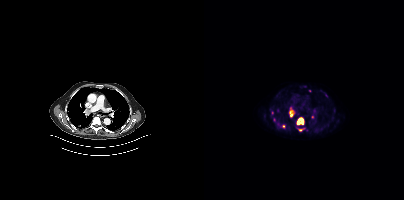
Coordinates are pixels of the whole 404×200 image, on the PET (right) panel. PSMA-avid tumor lesion bounding boxes (x0, y0)-(x1, y1): (297, 117)-(303, 124); (289, 109)-(293, 116). Small PSMA-avid foci (2 to 4 PET voxels across) near (center x, center y): (300, 130); (272, 112); (274, 119); (283, 126); (309, 90); (312, 116). Left: CT. Right: PSMA PET, same axial level, [18F]PSMA-1007 tracer. Acquired on Siemens Biograph mCT Flow 20. Slice position z = -476 mm. PET matrix 200×200, 4.1 mm in-plane voxel size.